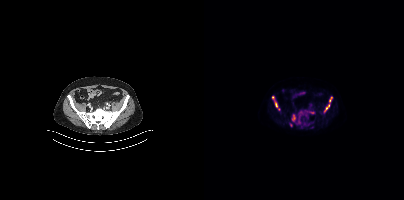
Technique: Paired axial CT (left) and PSMA PET (right), [18F]PSMA-1007 tracer. acquired on Siemens Biograph mCT Flow 20.
Findings: Coordinates are pixels of the whole 404×200 image, on the PET (right) panel. (showing 6 of 10 foci) PSMA-avid tumor lesion bounding boxes (x0, y0)-(x1, y1): (272, 96)-(277, 107) | (324, 104)-(329, 112) | (298, 111)-(302, 120) | (292, 115)-(295, 120) | (329, 97)-(332, 102) | (309, 111)-(314, 113).